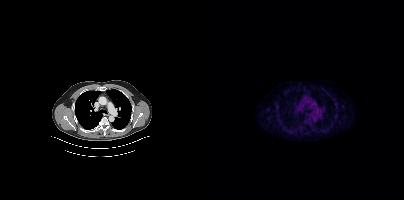
modality: PSMA PET/CT | tracer: 18F | view: axial
No PSMA-avid tumor lesions on this slice.